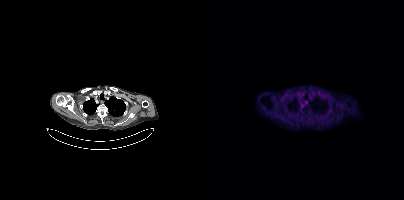
This slice has no annotated PSMA-avid lesion. Left: CT. Right: PSMA PET, same axial level, 18F-PSMA tracer. Acquired on Siemens Biograph mCT Flow 20. Slice 331 of 417. PET matrix 200×200, 4.1 mm in-plane voxel size.